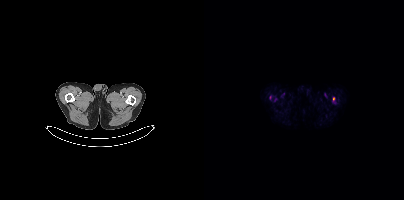
Coordinates are pixels of the whole 404×200 image, on the PET (right) panel. (showing 1 of 2 foci) Small PSMA-avid focus (2 to 4 PET voxels across) near (center x, center y): (333, 98).